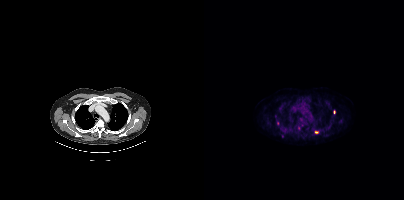
Coordinates are pixels of the whole 404×200 image, on the PET (right) panel. (showing 3 of 5 foci) Small PSMA-avid foci (2 to 4 PET voxels across) near (center x, center y): (316, 132); (298, 127); (334, 112).